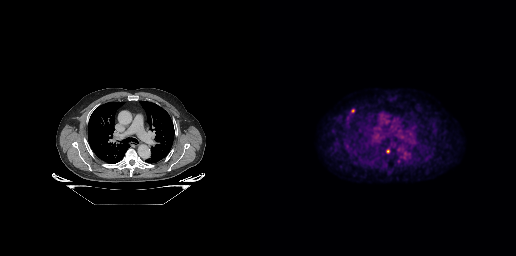
Coordinates are pixels of the whole 516×256 image, on the PET (right) panel. Small PSMA-avid foci (2 to 4 PET voxels across) near (center x, center y): (352, 110), (387, 151).